- Paired axial CT (left) and PSMA PET (right), [18F]PSMA-1007 tracer
- PET matrix 200×200, 4.1 mm in-plane voxel size
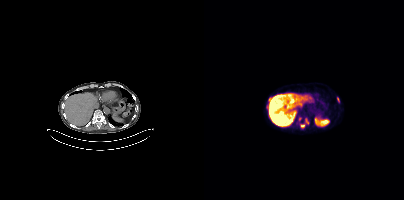
Findings: Coordinates are pixels of the whole 404×200 image, on the PET (right) panel. PSMA-avid tumor lesion bounding boxes (x0,y0,x1,y1): [300,124,304,127] [298,117,301,121] [305,118,308,123] [337,97,339,101]. Small PSMA-avid foci (2 to 4 PET voxels across) near (center x, center y): (267, 106) (268, 99).